Technique: Left: CT. Right: PSMA PET, same axial level, [18F]PSMA-1007 tracer. acquired on Siemens Biograph mCT Flow 20. PET matrix 200×200, 4.1 mm in-plane voxel size.
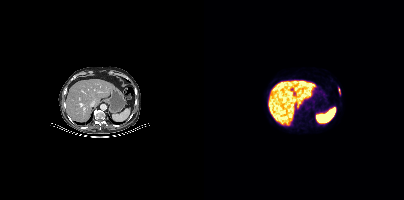
Findings: Only PSMA-avid lesion pieces thinner than 2 PET voxels on this slice (not listed).